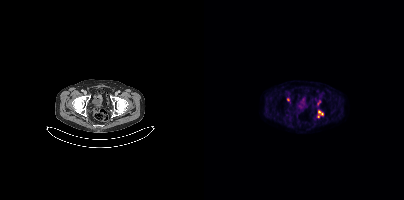
Findings: Coordinates are pixels of the whole 404×200 image, on the PET (right) panel. PSMA-avid tumor lesion bounding box (x0,y0,x1,y1): [318,110,323,117]. Small PSMA-avid foci (2 to 4 PET voxels across) near (center x, center y): (288, 99) (319, 102).
- Paired axial CT (left) and PSMA PET (right), 18F tracer
- acquired on Siemens Biograph mCT Flow 20
- slice 81 of 415